Technique: Left: CT. Right: PSMA PET, same axial level, [18F]PSMA-1007 tracer. acquired on Siemens Biograph mCT Flow 20. slice 294 of 409.
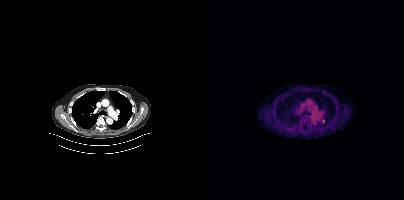
Findings: Coordinates are pixels of the whole 404×200 image, on the PET (right) panel. Small PSMA-avid focus (2 to 4 PET voxels across) near (center x, center y): (318, 119).